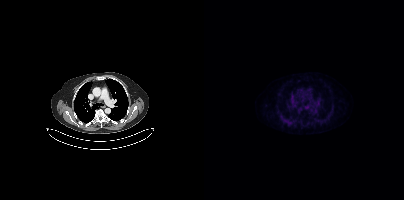
This slice has no annotated PSMA-avid lesion. Two-panel axial: CT | PSMA PET, 18F-PSMA tracer. Acquired on Siemens Biograph mCT Flow 20. Slice 287 of 395.